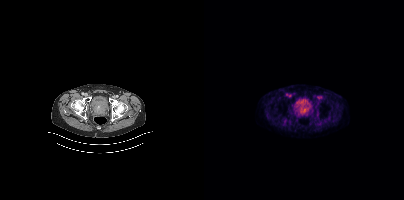
- Left: CT. Right: PSMA PET, same axial level, 18F-PSMA tracer
- acquired on Siemens Biograph mCT Flow 20
- PET matrix 200×200, 4.1 mm in-plane voxel size
Findings: Coordinates are pixels of the whole 404×200 image, on the PET (right) panel. PSMA-avid tumor lesion bounding box (x0,y0,x1,y1): [298,105,309,115].